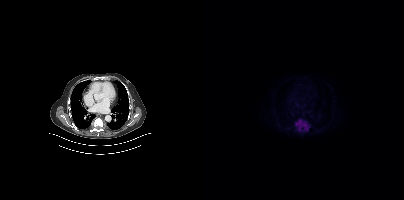
Coordinates are pixels of the whole 404×200 image, on the PET (right) panel. (showing 1 of 2 foci) PSMA-avid tumor lesion bounding box (x0,y0,x1,y1): [295,119,310,131].